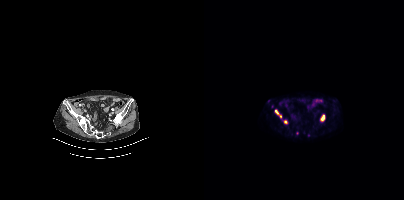
Coordinates are pixels of the whole 404×200 image, on the PET (right) panel. (showing 6 of 7 foci) PSMA-avid tumor lesion bounding boxes (x0, y0)-(x1, y1): (321, 115)-(324, 120) | (275, 110)-(278, 114). Small PSMA-avid foci (2 to 4 PET voxels across) near (center x, center y): (285, 121) | (272, 106) | (269, 101) | (280, 116).